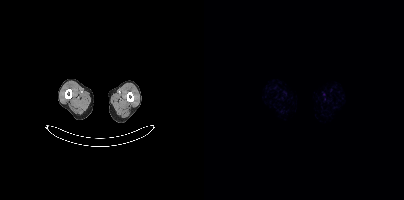
Left: CT. Right: PSMA PET, same axial level, [18F]PSMA-1007 tracer. Slice position z = -1616 mm. Negative for PSMA-avid disease on this slice.